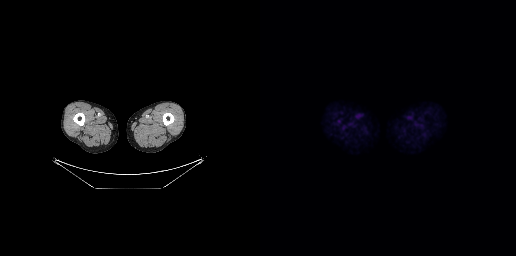
Technique: Left: CT. Right: PSMA PET, same axial level, 18F-PSMA tracer. slice 20 of 263.
Findings: Negative for PSMA-avid disease on this slice.